Left: CT. Right: PSMA PET, same axial level, 18F tracer. Slice 82 of 263.
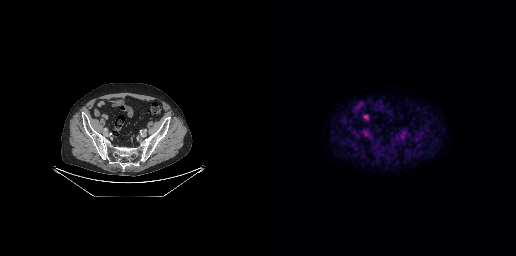
Negative for PSMA-avid disease on this slice.